Paired axial CT (left) and PSMA PET (right), [18F]PSMA-1007 tracer. Acquired on Siemens Biograph mCT Flow 20. PET matrix 200×200, 4.1 mm in-plane voxel size.
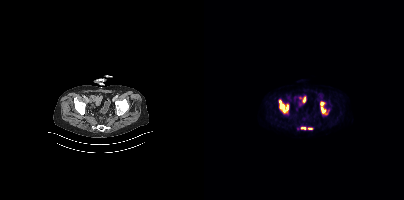
Coordinates are pixels of the whole 404×200 image, on the PET (right) panel. PSMA-avid tumor lesion bounding boxes:
| # | x0 | y0 | x1 | y1 |
|---|---|---|---|---|
| 1 | 279 | 100 | 288 | 112 |
| 2 | 320 | 101 | 325 | 113 |
| 3 | 308 | 128 | 312 | 129 |
| 4 | 301 | 127 | 305 | 128 |